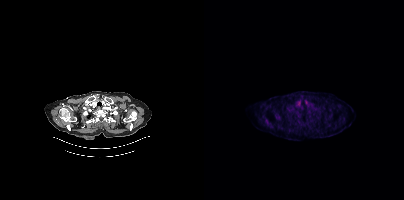
No tumor lesions annotated on this slice.